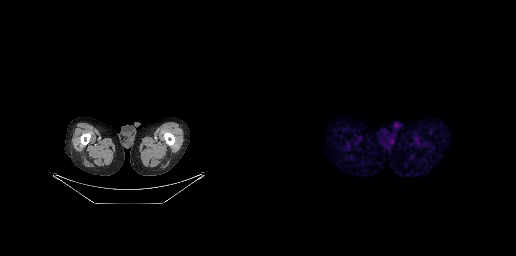
Findings: This slice has no annotated PSMA-avid lesion.
- Two-panel axial: CT | PSMA PET, [68Ga]Ga-PSMA-11 tracer
- acquired on GE Discovery 690
- PET matrix 256×256, 2.7 mm in-plane voxel size